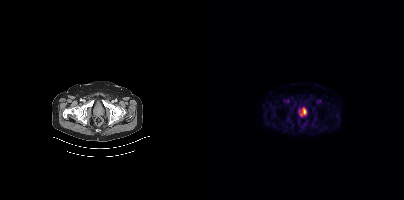
{"modality":"PSMA PET/CT","view":"axial","tracer":"[18F]PSMA-1007","image_size":[404,200],"boxes_on":"pet_panel","coord_format":"x0,y0,x1,y1","psma_avid_lesions":false}